Left: CT. Right: PSMA PET, same axial level, 18F-PSMA tracer. PET matrix 200×200, 4.1 mm in-plane voxel size.
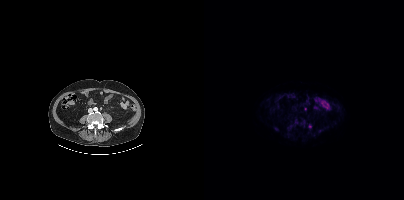
Coordinates are pixels of the whole 404×200 image, on the PET (right) panel. Small PSMA-avid focus (2 to 4 PET voxels across) near (center x, center y): (305, 108).